Two-panel axial: CT | PSMA PET, 68Ga tracer.
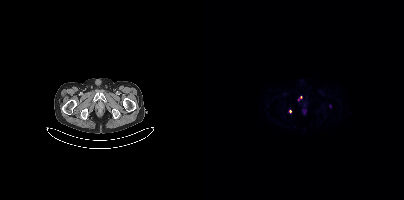
Coordinates are pixels of the whole 404×200 image, on the PET (right) panel. Small PSMA-avid foci (2 to 4 PET voxels across) near (center x, center y): (330, 106) | (300, 97) | (290, 111).